Technique: Paired axial CT (left) and PSMA PET (right), 68Ga-PSMA tracer.
Note: Facial anatomy redacted by setting a rectangular region of the head to black.
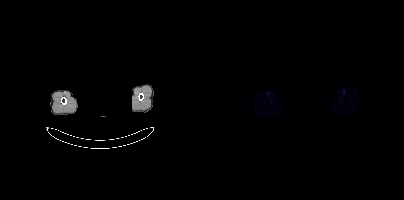
Findings: Negative for PSMA-avid disease on this slice.